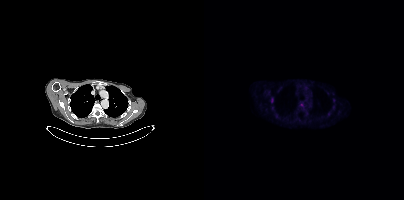
Coordinates are pixels of the whole 404×200 image, on the PET (right) panel. PSMA-avid tumor lesion bounding box (x0,y0,x1,y1): [271,98,273,102]. Small PSMA-avid focus (2 to 4 PET voxels across) near (center x, center y): (301, 104).